- Two-panel axial: CT | PSMA PET, 18F-PSMA tracer
- acquired on Siemens Biograph mCT Flow 20
- PET matrix 200×200, 4.1 mm in-plane voxel size
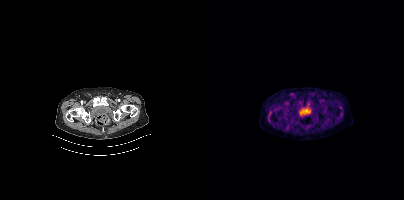
Findings: No PSMA-avid tumor lesions on this slice.